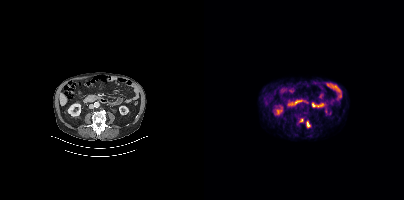
modality: PSMA PET/CT | tracer: 18F | view: axial | PET matrix: 200×200
Coordinates are pixels of the whole 404×200 image, on the PET (right) panel. PSMA-avid tumor lesion bounding box (x0,y0,x1,y1): [306,121,310,127]. Small PSMA-avid focus (2 to 4 PET voxels across) near (center x, center y): (301, 120).